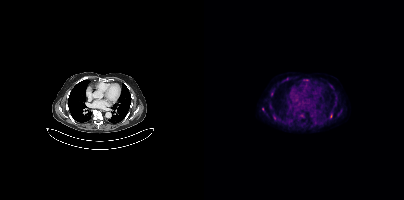
Coordinates are pixels of the whole 404×200 image, on the PET (right) panel. (showing 3 of 5 foci) PSMA-avid tumor lesion bounding box (x0,y0,x1,y1): [273,115,276,119]. Small PSMA-avid foci (2 to 4 PET voxels across) near (center x, center y): (272, 93), (262, 109).
modality: PSMA PET/CT | tracer: 18F | view: axial | PET matrix: 200×200